- Paired axial CT (left) and PSMA PET (right), 18F-PSMA tracer
- slice 135 of 381
- PET matrix 200×200, 4.1 mm in-plane voxel size
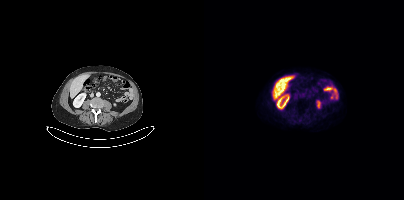
Findings: No tumor lesions annotated on this slice.